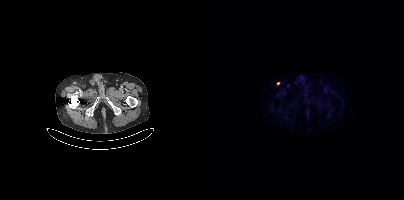
Two-panel axial: CT | PSMA PET, 18F-PSMA tracer. Coordinates are pixels of the whole 404×200 image, on the PET (right) panel. Small PSMA-avid foci (2 to 4 PET voxels across) near (center x, center y): (278, 83) | (287, 85).